Paired axial CT (left) and PSMA PET (right), 18F-PSMA tracer. Acquired on GE Discovery 690.
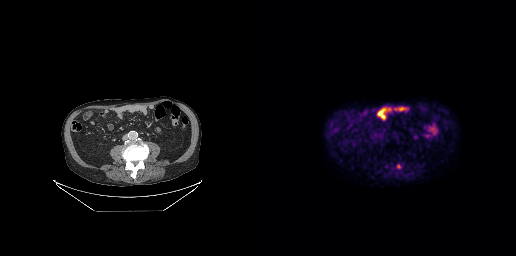
Coordinates are pixels of the whole 516×256 image, on the PET (right) panel. Small PSMA-avid focus (2 to 4 PET voxels across) near (center x, center y): (398, 166).